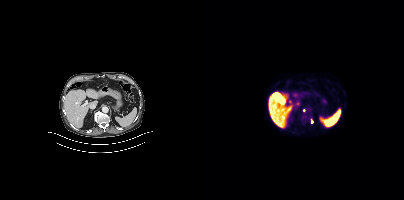
Two-panel axial: CT | PSMA PET, [18F]PSMA-1007 tracer. Slice 233 of 421. Coordinates are pixels of the whole 404×200 image, on the PET (right) panel. (showing 1 of 2 foci) Small PSMA-avid focus (2 to 4 PET voxels across) near (center x, center y): (311, 121).